Paired axial CT (left) and PSMA PET (right), 18F tracer. Slice position z = -622 mm. PET matrix 200×200, 4.1 mm in-plane voxel size.
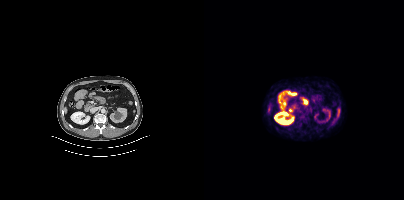
No tumor lesions annotated on this slice.